deidentification: head region blanked (face removed) | modality: PSMA PET/CT | tracer: [18F]PSMA-1007 | view: axial | PET matrix: 200×200
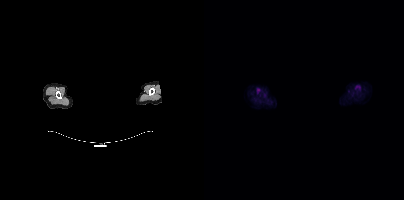
This slice has no annotated PSMA-avid lesion.